Technique: Paired axial CT (left) and PSMA PET (right), [18F]PSMA-1007 tracer. acquired on GE Discovery 690. slice position z = -606 mm.
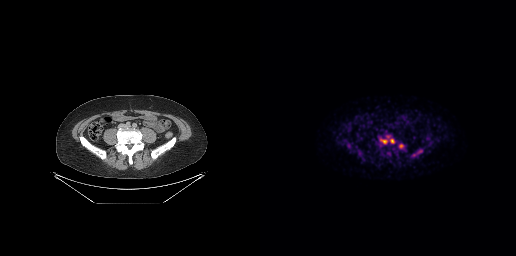
Findings: Coordinates are pixels of the whole 516×256 image, on the PET (right) panel. PSMA-avid tumor lesion bounding boxes (x0, y0)-(x1, y1): (380, 139)-(387, 143); (390, 139)-(394, 143); (399, 144)-(403, 147). Small PSMA-avid foci (2 to 4 PET voxels across) near (center x, center y): (421, 150); (388, 136).